- Two-panel axial: CT | PSMA PET, 18F-PSMA tracer
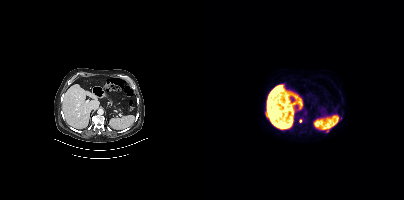
Findings: Coordinates are pixels of the whole 404×200 image, on the PET (right) panel. Small PSMA-avid foci (2 to 4 PET voxels across) near (center x, center y): (327, 131); (300, 121).